modality: PSMA PET/CT | tracer: 18F | view: axial
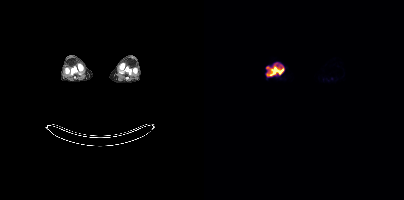
Coordinates are pixels of the whole 404×200 image, on the PET (right) panel. (showing 1 of 2 foci) PSMA-avid tumor lesion bounding box (x0,y0,x1,y1): [266,66,283,76].